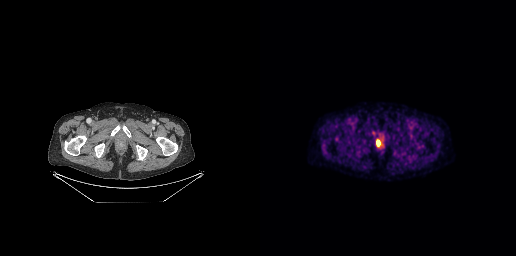
Paired axial CT (left) and PSMA PET (right), 18F-PSMA tracer. Slice 50 of 263. PET matrix 256×256, 2.7 mm in-plane voxel size.
Coordinates are pixels of the whole 516×256 image, on the PET (right) panel. PSMA-avid tumor lesion bounding boxes:
| # | x0 | y0 | x1 | y1 |
|---|---|---|---|---|
| 1 | 376 | 140 | 380 | 146 |